Left: CT. Right: PSMA PET, same axial level, 18F tracer. Acquired on Siemens Biograph mCT Flow 20.
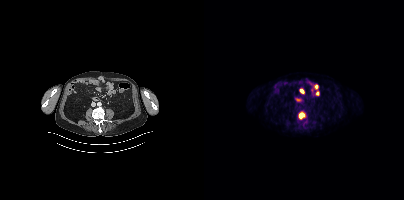
Coordinates are pixels of the whole 404×200 image, on the PET (right) panel. PSMA-avid tumor lesion bounding boxes:
| # | x0 | y0 | x1 | y1 |
|---|---|---|---|---|
| 1 | 299 | 113 | 304 | 119 |